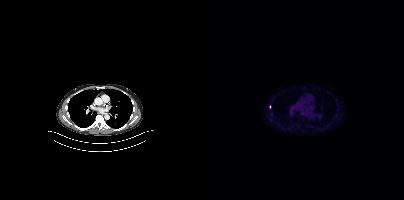
Only PSMA-avid lesion pieces thinner than 2 PET voxels on this slice (not listed).
modality: PSMA PET/CT | tracer: [18F]PSMA-1007 | view: axial